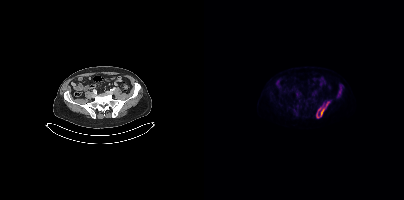
{"modality":"PSMA PET/CT","view":"axial","tracer":"18F","image_size":[404,200],"boxes_on":"pet_panel","coord_format":"x0,y0,x1,y1","lesion_bboxes":[[316,101,329,118],[338,88,341,96]]}